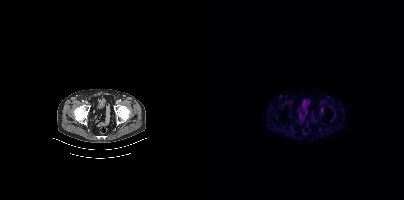
{"modality":"PSMA PET/CT","view":"axial","tracer":"[18F]PSMA-1007","image_size":[404,200],"boxes_on":"pet_panel","coord_format":"x0,y0,x1,y1","partial":true,"lesion_bboxes":[],"small_foci_centers":[[322,109]]}